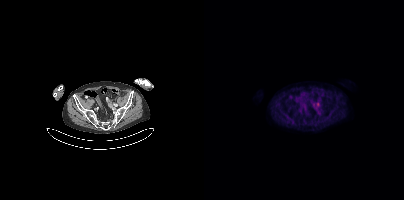
{"modality":"PSMA PET/CT","view":"axial","tracer":"18F","image_size":[404,200],"boxes_on":"pet_panel","coord_format":"x0,y0,x1,y1","lesion_bboxes":[],"small_foci_centers":[[317,103]]}